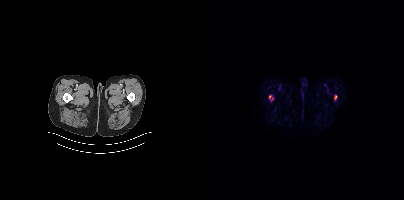
{"modality":"PSMA PET/CT","view":"axial","tracer":"18F","image_size":[404,200],"boxes_on":"pet_panel","coord_format":"x0,y0,x1,y1","lesion_bboxes":[[334,95,336,99]],"small_foci_centers":[[270,96],[272,99]]}